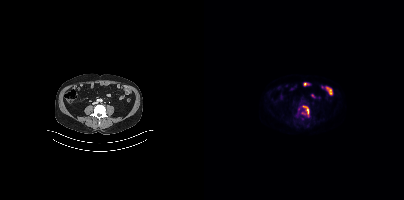
Coordinates are pixels of the whole 404×200 image, on the PET (right) panel. (showing 1 of 2 foci) PSMA-avid tumor lesion bounding box (x0, y0)-(x1, y1): (302, 105)-(309, 116).